modality: PSMA PET/CT | tracer: 18F-PSMA | view: axial | PET matrix: 200×200
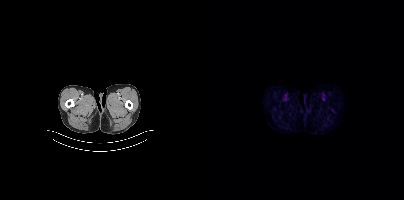
No tumor lesions annotated on this slice.